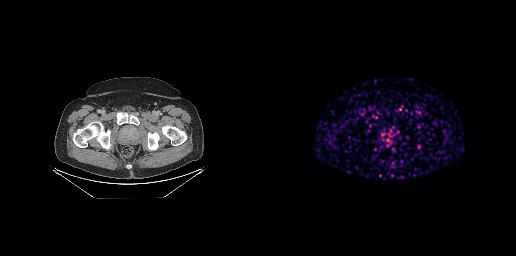
Coordinates are pixels of the whole 516×256 image, on the PET (right) panel. (showing 1 of 2 foci) Small PSMA-avid focus (2 to 4 PET voxels across) near (center x, center y): (387, 139). Paired axial CT (left) and PSMA PET (right), [68Ga]Ga-PSMA-11 tracer.